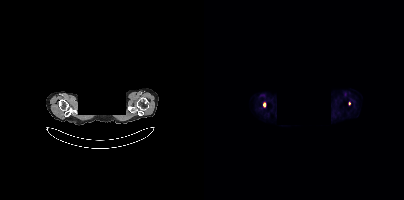
Findings: Coordinates are pixels of the whole 404×200 image, on the PET (right) panel. (showing 1 of 2 foci) Small PSMA-avid focus (2 to 4 PET voxels across) near (center x, center y): (264, 104).
- de-identified by setting a box covering the face to black before release
- Two-panel axial: CT | PSMA PET, 18F-PSMA tracer
- acquired on Siemens Biograph mCT Flow 20
- slice 352 of 401
- PET matrix 200×200, 4.1 mm in-plane voxel size